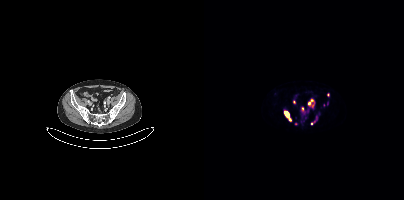
Left: CT. Right: PSMA PET, same axial level, [68Ga]Ga-PSMA-11 tracer.
Coordinates are pixels of the whole 404×200 image, on the PET (right) panel. PSMA-avid tumor lesion bounding boxes (partial; 1 more focus not listed):
| # | x0 | y0 | x1 | y1 |
|---|---|---|---|---|
| 1 | 284 | 110 | 291 | 121 |
| 2 | 308 | 100 | 314 | 107 |
| 3 | 316 | 116 | 317 | 120 |
Small PSMA-avid foci (2 to 4 PET voxels across) near (center x, center y): (328, 94); (294, 102); (302, 109); (307, 110); (295, 123); (311, 123); (327, 103).